Two-panel axial: CT | PSMA PET, 18F tracer. PET matrix 200×200, 4.1 mm in-plane voxel size.
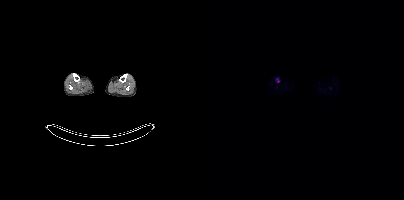
Coordinates are pixels of the whole 404×200 image, on the PET (right) panel. Small PSMA-avid focus (2 to 4 PET voxels across) near (center x, center y): (277, 80).